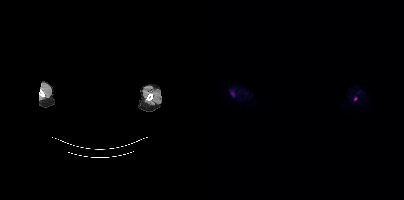
deidentification: facial region redacted | modality: PSMA PET/CT | tracer: 18F | view: axial | PET matrix: 200×200
Coordinates are pixels of the whole 404×200 image, on the PET (right) panel. Small PSMA-avid focus (2 to 4 PET voxels across) near (center x, center y): (355, 99).